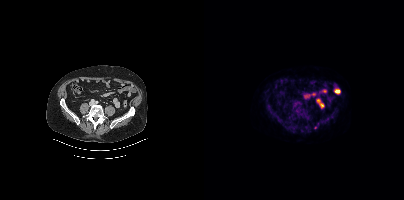
Findings: Coordinates are pixels of the whole 404×200 image, on the PET (right) panel. Small PSMA-avid focus (2 to 4 PET voxels across) near (center x, center y): (315, 127).
- Paired axial CT (left) and PSMA PET (right), [18F]PSMA-1007 tracer
- slice 155 of 462